- Paired axial CT (left) and PSMA PET (right), 18F-PSMA tracer
- PET matrix 200×200, 4.1 mm in-plane voxel size
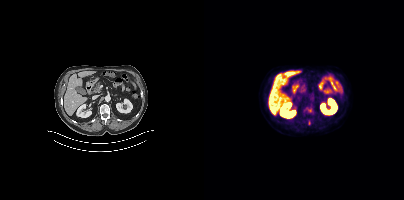
Findings: Coordinates are pixels of the whole 404×200 image, on the PET (right) panel. (showing 1 of 2 foci) Small PSMA-avid focus (2 to 4 PET voxels across) near (center x, center y): (310, 110).